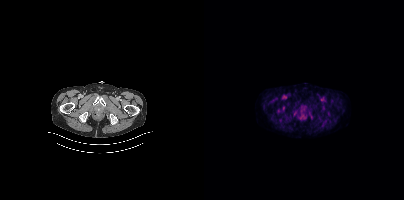
Coordinates are pixels of the whole 404×200 image, on the PET (right) panel. PSMA-avid tumor lesion bounding box (x0, y0)-(x1, y1): (301, 108)-(305, 112). Paired axial CT (left) and PSMA PET (right), [18F]PSMA-1007 tracer. Acquired on Siemens Biograph mCT Flow 20. Slice position z = -824 mm. PET matrix 200×200, 4.1 mm in-plane voxel size.